Paired axial CT (left) and PSMA PET (right), [18F]PSMA-1007 tracer. Slice position z = -1562 mm. PET matrix 200×200, 4.1 mm in-plane voxel size.
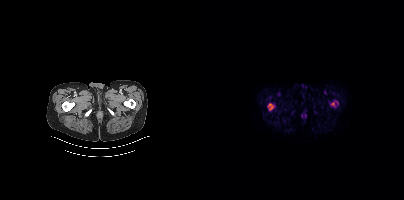
Coordinates are pixels of the whole 404×200 image, on the PET (right) panel. PSMA-avid tumor lesion bounding boxes (partial; 1 more focus not listed):
| # | x0 | y0 | x1 | y1 |
|---|---|---|---|---|
| 1 | 267 | 103 | 275 | 110 |
Small PSMA-avid focus (2 to 4 PET voxels across) near (center x, center y): (332, 103).